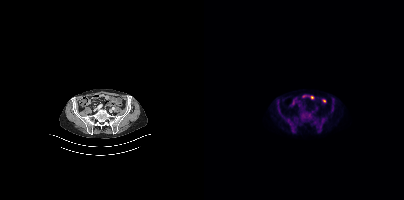
modality: PSMA PET/CT | tracer: [18F]PSMA-1007 | view: axial | PET matrix: 200×200
This slice has no annotated PSMA-avid lesion.